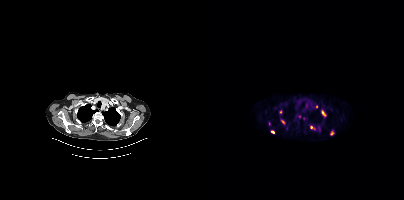
- Left: CT. Right: PSMA PET, same axial level, 68Ga-PSMA tracer
- acquired on Siemens Biograph mCT Flow 20
- slice 321 of 409
Findings: Coordinates are pixels of the whole 404×200 image, on the PET (right) panel. (showing 9 of 11 foci) PSMA-avid tumor lesion bounding boxes (x0,y0,x1,y1): [321,110,326,116]; [281,120,285,124]; [330,131,333,135]. Small PSMA-avid foci (2 to 4 PET voxels across) near (center x, center y): (272, 131); (318, 127); (316, 106); (311, 127); (280, 111); (299, 116).